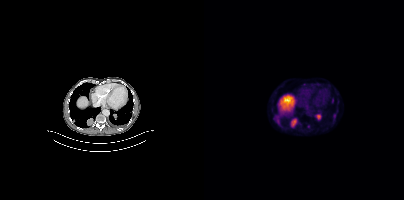
Coordinates are pixels of the whole 404×200 image, on the PET (right) panel. (showing 6 of 7 foci) PSMA-avid tumor lesion bounding boxes (x1, y1, x2, y2): x1=291 y1=118 x2=296 y2=126 / x1=316 y1=114 x2=320 y2=119 / x1=331 y1=98 x2=333 y2=103 / x1=273 y1=117 x2=276 y2=121. Small PSMA-avid foci (2 to 4 PET voxels across) near (center x, center y): (278, 122) / (308, 126).